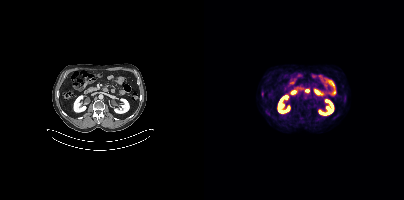
Negative for PSMA-avid disease on this slice.